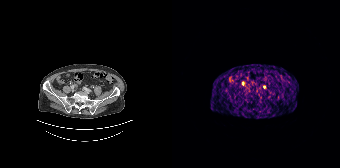
No tumor lesions annotated on this slice.